Left: CT. Right: PSMA PET, same axial level, [68Ga]Ga-PSMA-11 tracer. Acquired on Siemens Biograph 64-4R TruePoint.
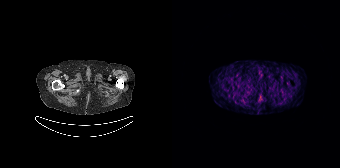
No tumor lesions annotated on this slice.